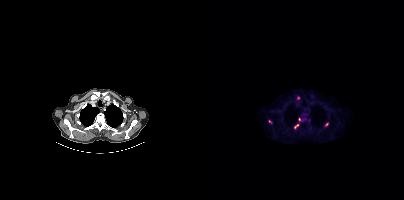
Two-panel axial: CT | PSMA PET, [18F]PSMA-1007 tracer. Slice 339 of 435. PET matrix 200×200, 4.1 mm in-plane voxel size.
Coordinates are pixels of the whole 404×200 image, on the PET (right) panel. PSMA-avid tumor lesion bounding boxes:
| # | x0 | y0 | x1 | y1 |
|---|---|---|---|---|
| 1 | 294 | 124 | 298 | 127 |
Small PSMA-avid foci (2 to 4 PET voxels across) near (center x, center y): (270, 121); (299, 119); (298, 97); (326, 124).